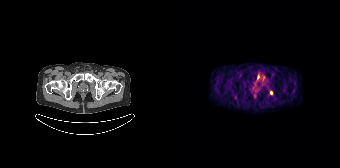
Findings: Coordinates are pixels of the whole 340×168 image, on the PET (right) panel. PSMA-avid tumor lesion bounding boxes (x0, y0)-(x1, y1): (257, 74)-(259, 79) | (262, 76)-(264, 80). Small PSMA-avid focus (2 to 4 PET voxels across) near (center x, center y): (271, 92).
- Left: CT. Right: PSMA PET, same axial level, 68Ga-PSMA tracer
- PET matrix 168×168, 4.1 mm in-plane voxel size